Paired axial CT (left) and PSMA PET (right), [68Ga]Ga-PSMA-11 tracer. PET matrix 256×256, 2.7 mm in-plane voxel size.
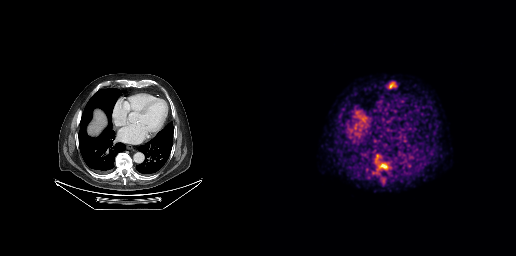
Coordinates are pixels of the whole 516×256 image, on the PET (right) panel. PSMA-avid tumor lesion bounding boxes (partial; 1 more focus not listed):
| # | x0 | y0 | x1 | y1 |
|---|---|---|---|---|
| 1 | 378 | 163 | 388 | 169 |
| 2 | 375 | 154 | 378 | 162 |
| 3 | 389 | 83 | 393 | 87 |